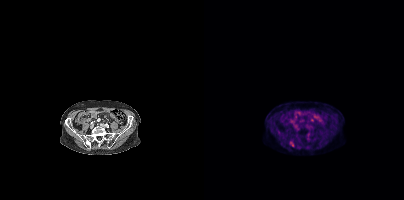
{"modality":"PSMA PET/CT","view":"axial","tracer":"18F-PSMA","image_size":[404,200],"boxes_on":"pet_panel","coord_format":"x0,y0,x1,y1","lesion_bboxes":[[289,142,294,146]],"small_foci_centers":[[298,128]]}